modality: PSMA PET/CT | tracer: [18F]PSMA-1007 | view: axial | PET matrix: 256×256
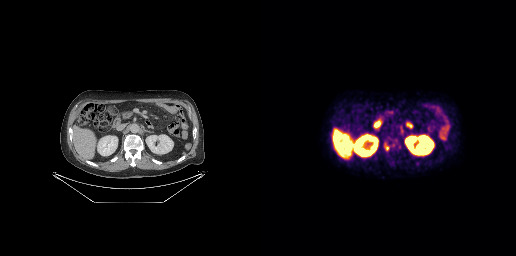
Coordinates are pixels of the whole 516×256 image, on the PET (right) panel. PSMA-avid tumor lesion bounding box (x0, y0)-(x1, y1): (384, 142)-(389, 151). Small PSMA-avid focus (2 to 4 PET voxels across) near (center x, center y): (393, 145).